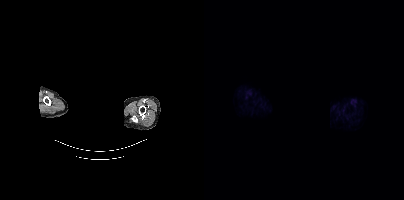
A rectangle over the head was blacked out to remove identifiable facial features. Paired axial CT (left) and PSMA PET (right), [18F]PSMA-1007 tracer. Slice position z = -275 mm. PET matrix 200×200, 4.1 mm in-plane voxel size. Negative for PSMA-avid disease on this slice.